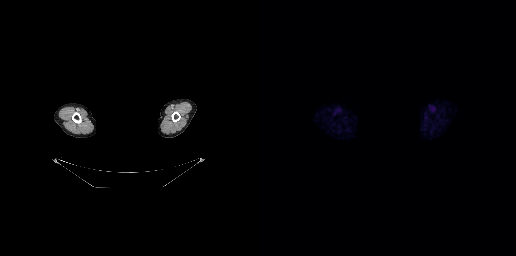
No PSMA-avid tumor lesions on this slice. Two-panel axial: CT | PSMA PET, 18F-PSMA tracer. Acquired on GE Discovery 690. Head region blanked for anonymization (face removed).